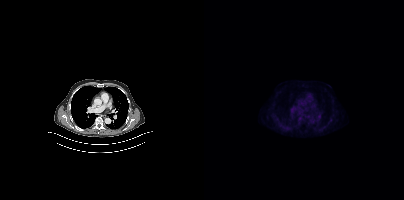
Technique: Paired axial CT (left) and PSMA PET (right), [18F]PSMA-1007 tracer. PET matrix 200×200, 4.1 mm in-plane voxel size.
Findings: No PSMA-avid tumor lesions on this slice.